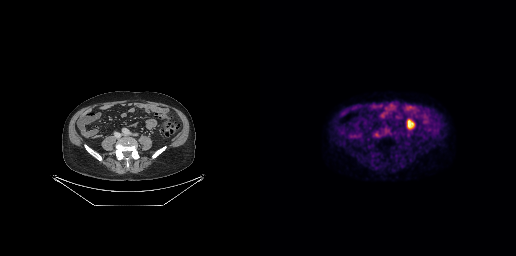
Findings: No tumor lesions annotated on this slice.
- Two-panel axial: CT | PSMA PET, 18F-PSMA tracer
- acquired on GE Discovery 690